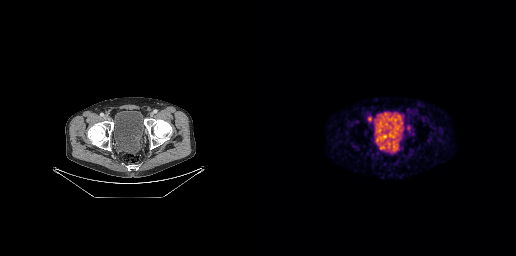
{"modality":"PSMA PET/CT","view":"axial","tracer":"68Ga","image_size":[516,256],"boxes_on":"pet_panel","coord_format":"x0,y0,x1,y1","lesion_bboxes":[[386,127,392,133],[367,116,372,121]]}